Paired axial CT (left) and PSMA PET (right), [68Ga]Ga-PSMA-11 tracer. Slice 118 of 195.
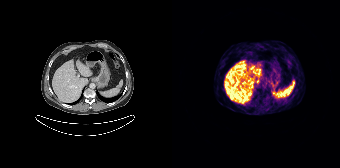
This slice has no annotated PSMA-avid lesion.